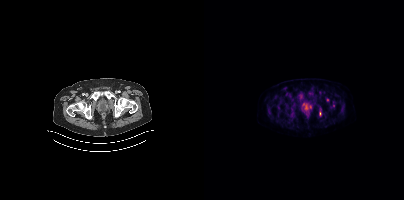
Coordinates are pixels of the whole 404×200 image, on the PET (right) panel. (showing 3 of 5 foci) Small PSMA-avid foci (2 to 4 PET voxels across) near (center x, center y): (306, 105), (327, 100), (333, 105).